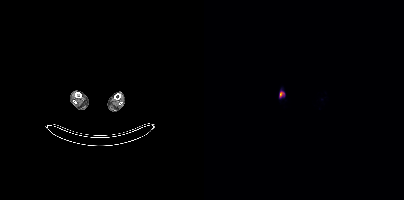
{"image_size":[404,200],"boxes_on":"pet_panel","coord_format":"x0,y0,x1,y1","lesion_bboxes":[[279,91,284,97]],"modality":"PSMA PET/CT","view":"axial","tracer":"[18F]PSMA-1007"}